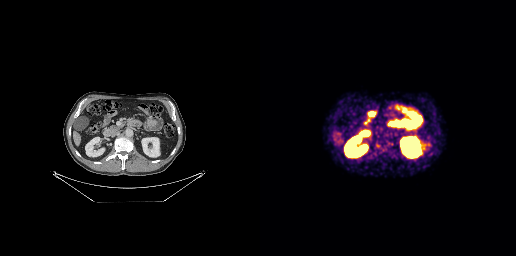
{"modality":"PSMA PET/CT","view":"axial","tracer":"[18F]PSMA-1007","image_size":[516,256],"boxes_on":"pet_panel","coord_format":"x0,y0,x1,y1","lesion_bboxes":[[376,143,380,148]],"small_foci_centers":[[391,154]]}